Paired axial CT (left) and PSMA PET (right), 18F-PSMA tracer. Slice position z = -708 mm. PET matrix 200×200, 4.1 mm in-plane voxel size.
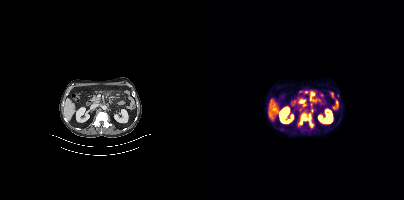
Coordinates are pixels of the whole 404×200 image, on the PET (right) panel. (showing 1 of 2 foci) PSMA-avid tumor lesion bounding box (x1, y1, x2, y2): x1=298 y1=114 x2=314 y2=128.